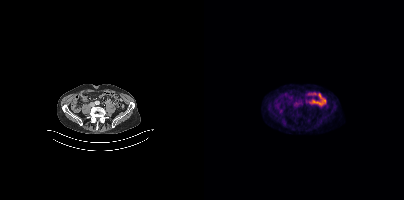
Findings: Negative for PSMA-avid disease on this slice.
- Left: CT. Right: PSMA PET, same axial level, 18F-PSMA tracer
- slice 141 of 407
- PET matrix 200×200, 4.1 mm in-plane voxel size